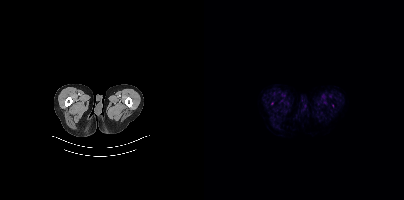
Only PSMA-avid lesion pieces thinner than 2 PET voxels on this slice (not listed). Paired axial CT (left) and PSMA PET (right), [18F]PSMA-1007 tracer. Acquired on Siemens Biograph mCT Flow 20. Slice 16 of 413. PET matrix 200×200, 4.1 mm in-plane voxel size.